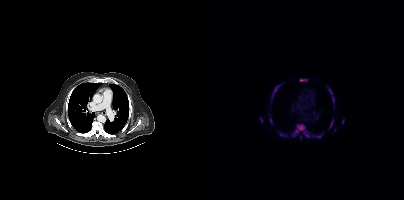
Left: CT. Right: PSMA PET, same axial level, 18F tracer. Slice 295 of 423. Coordinates are pixels of the whole 404×200 image, on the PET (right) panel. (showing 10 of 13 foci) PSMA-avid tumor lesion bounding boxes (x0,y0,x1,y1): [292,124,308,137] [327,86,334,103] [279,133,287,136] [271,90,275,97] [300,79,306,81] [330,120,333,127] [316,135,321,137] [342,119,344,123]. Small PSMA-avid foci (2 to 4 PET voxels across) near (center x, center y): (261, 119) (300, 137).